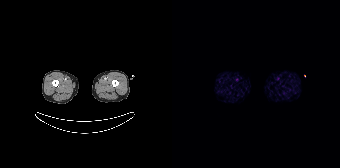
Findings: No PSMA-avid tumor lesions on this slice.
Technique: Paired axial CT (left) and PSMA PET (right), 68Ga-PSMA tracer.